Technique: Two-panel axial: CT | PSMA PET, 18F tracer. acquired on Siemens Biograph mCT Flow 20.
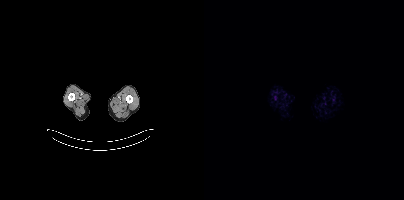
Findings: This slice has no annotated PSMA-avid lesion.